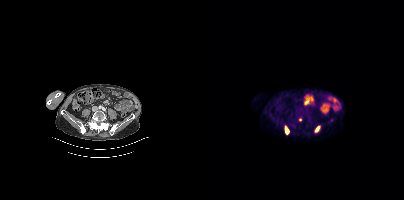
Coordinates are pixels of the whole 404×200 image, on the PET (right) panel. PSMA-avid tumor lesion bounding boxes (x1, y1, x2, y2): x1=284 y1=125 x2=289 y2=134 | x1=314 y1=125 x2=320 y2=132. Small PSMA-avid focus (2 to 4 PET voxels across) near (center x, center y): (300, 119).